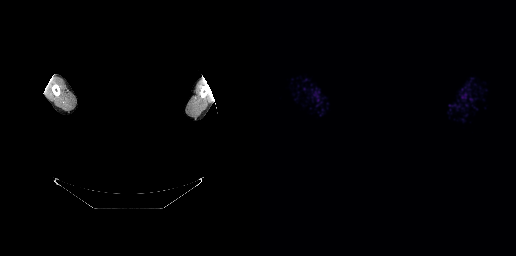
Paired axial CT (left) and PSMA PET (right), [68Ga]Ga-PSMA-11 tracer. Acquired on GE Discovery 690. Slice 261 of 263. PET matrix 256×256, 2.7 mm in-plane voxel size. A rectangular block over the head has been blanked out for de-identification. Negative for PSMA-avid disease on this slice.